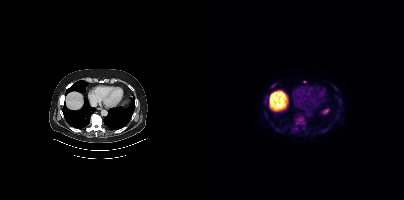
- Paired axial CT (left) and PSMA PET (right), 18F-PSMA tracer
- slice 295 of 464
- PET matrix 200×200, 4.1 mm in-plane voxel size
Findings: Coordinates are pixels of the whole 404×200 image, on the PET (right) panel. PSMA-avid tumor lesion bounding boxes (x0, y0)-(x1, y1): (294, 116)-(304, 125) | (322, 127)-(328, 133) | (292, 127)-(297, 132) | (339, 99)-(341, 106) | (274, 127)-(278, 131) | (334, 86)-(338, 91) | (271, 83)-(275, 88) | (264, 99)-(267, 103). Small PSMA-avid foci (2 to 4 PET voxels across) near (center x, center y): (304, 127) | (304, 81).